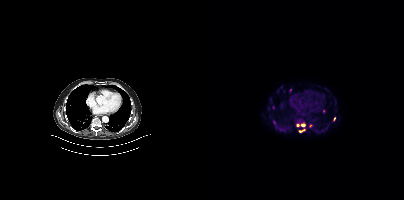
Coordinates are pixels of the whole 404×200 image, on the PET (right) panel. PSMA-avid tumor lesion bounding boxes (partial; 1 more focus not listed):
| # | x0 | y0 | x1 | y1 |
|---|---|---|---|---|
| 1 | 299 | 129 | 304 | 132 |
| 2 | 301 | 124 | 305 | 126 |
Small PSMA-avid foci (2 to 4 PET voxels across) near (center x, center y): (310, 125); (298, 125); (323, 111); (334, 118); (290, 89).
Left: CT. Right: PSMA PET, same axial level, 18F-PSMA tracer. Slice 278 of 423.